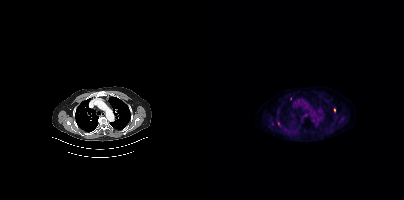
Paired axial CT (left) and PSMA PET (right), [18F]PSMA-1007 tracer. Slice 305 of 407. PET matrix 200×200, 4.1 mm in-plane voxel size. Coordinates are pixels of the whole 404×200 image, on the PET (right) panel. (showing 4 of 5 foci) Small PSMA-avid foci (2 to 4 PET voxels across) near (center x, center y): (278, 123), (334, 110), (272, 124), (290, 98).